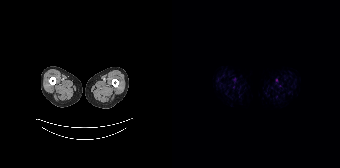
Findings: This slice has no annotated PSMA-avid lesion.
Technique: Left: CT. Right: PSMA PET, same axial level, [18F]PSMA-1007 tracer. acquired on Siemens Biograph 64-4R TruePoint.